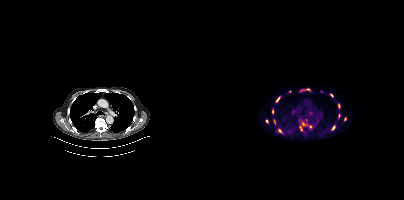
Paired axial CT (left) and PSMA PET (right), [18F]PSMA-1007 tracer. Acquired on Siemens Biograph mCT Flow 20. PET matrix 200×200, 4.1 mm in-plane voxel size.
Coordinates are pixels of the whole 404×200 image, on the PET (right) panel. PSMA-avid tumor lesion bounding boxes (partial; 2 more foci not listed):
| # | x0 | y0 | x1 | y1 |
|---|---|---|---|---|
| 1 | 299 | 88 | 311 | 92 |
| 2 | 300 | 122 | 306 | 130 |
| 3 | 338 | 103 | 340 | 108 |
| 4 | 276 | 97 | 280 | 102 |
| 5 | 272 | 110 | 273 | 114 |
Small PSMA-avid foci (2 to 4 PET voxels across) near (center x, center y): (279, 130); (331, 95); (267, 121); (289, 91); (339, 115); (333, 127); (310, 126); (274, 121).